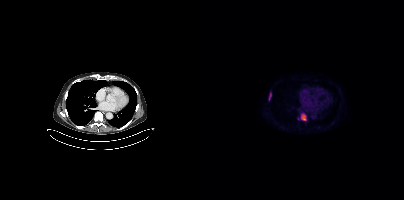
Technique: Left: CT. Right: PSMA PET, same axial level, [18F]PSMA-1007 tracer. slice position z = 190 mm.
Findings: Coordinates are pixels of the whole 404×200 image, on the PET (right) panel. (showing 2 of 3 foci) PSMA-avid tumor lesion bounding boxes (x0, y0)-(x1, y1): (301, 113)-(306, 120) / (269, 92)-(271, 100).